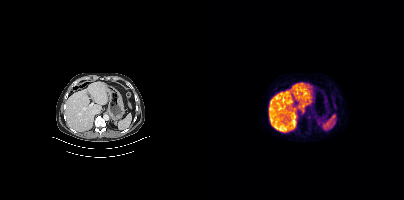
Findings: This slice has no annotated PSMA-avid lesion.
- Two-panel axial: CT | PSMA PET, [68Ga]Ga-PSMA-11 tracer
- acquired on Siemens Biograph mCT Flow 20
- PET matrix 200×200, 4.1 mm in-plane voxel size